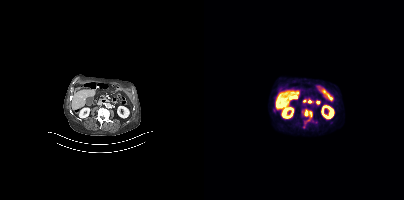
Technique: Left: CT. Right: PSMA PET, same axial level, 18F tracer. slice 146 of 373. PET matrix 200×200, 4.1 mm in-plane voxel size.
Findings: Coordinates are pixels of the whole 404×200 image, on the PET (right) panel. PSMA-avid tumor lesion bounding boxes (x1, y1, x2, y2): x1=302 y1=109 x2=312 y2=121 / x1=273 y1=108 x2=277 y2=112.